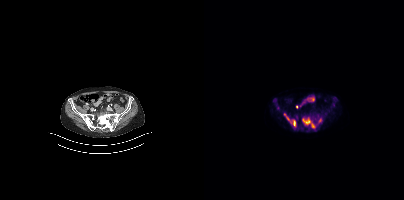
Coordinates are pixels of the whole 404×200 image, on the PET (right) panel. PSMA-avid tumor lesion bounding boxes:
| # | x0 | y0 | x1 | y1 |
|---|---|---|---|---|
| 1 | 303 | 118 | 315 | 129 |
| 2 | 284 | 114 | 295 | 126 |
| 3 | 318 | 118 | 322 | 123 |
| 4 | 275 | 101 | 278 | 106 |
Small PSMA-avid focus (2 to 4 PET voxels across) near (center x, center y): (296, 117).
Left: CT. Right: PSMA PET, same axial level, [18F]PSMA-1007 tracer. Acquired on Siemens Biograph mCT Flow 20. Slice position z = -1467 mm. PET matrix 200×200, 4.1 mm in-plane voxel size.